Left: CT. Right: PSMA PET, same axial level, 18F tracer. Slice 253 of 417. PET matrix 200×200, 4.1 mm in-plane voxel size.
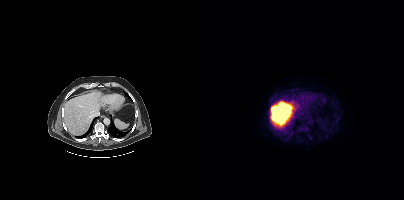
Negative for PSMA-avid disease on this slice.